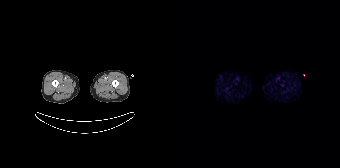
Negative for PSMA-avid disease on this slice. Left: CT. Right: PSMA PET, same axial level, 68Ga tracer. Slice 11 of 195. PET matrix 168×168, 4.1 mm in-plane voxel size.